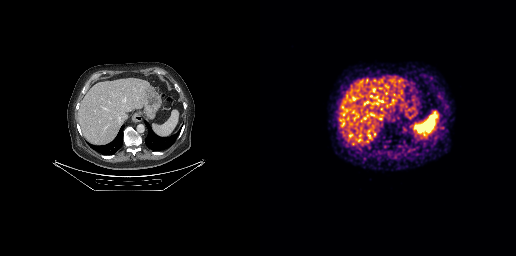
modality: PSMA PET/CT | tracer: 68Ga-PSMA | view: axial | PET matrix: 256×256
No PSMA-avid tumor lesions on this slice.